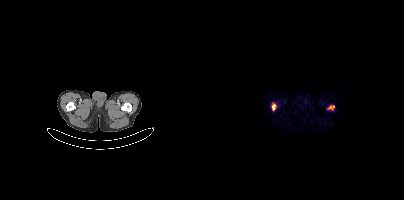
{"modality":"PSMA PET/CT","view":"axial","tracer":"68Ga-PSMA","image_size":[404,200],"boxes_on":"pet_panel","coord_format":"x0,y0,x1,y1","lesion_bboxes":[[272,104,275,110],[329,106,334,109]]}